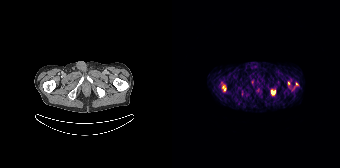
Coordinates are pixels of the whole 340×168 image, on the PET (right) panel. PSMA-avid tumor lesion bounding boxes (x0, y0)-(x1, y1): (221, 82)-(226, 91); (271, 90)-(275, 94). Small PSMA-avid foci (2 to 4 PET voxels across) near (center x, center y): (288, 82); (296, 83).